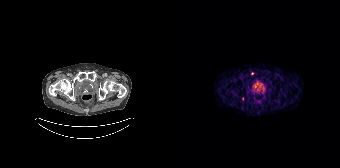
Technique: Two-panel axial: CT | PSMA PET, 68Ga-PSMA tracer. slice position z = -944 mm. PET matrix 168×168, 4.1 mm in-plane voxel size.
Findings: Coordinates are pixels of the whole 340×168 image, on the PET (right) panel. Small PSMA-avid foci (2 to 4 PET voxels across) near (center x, center y): (242, 98), (252, 73).